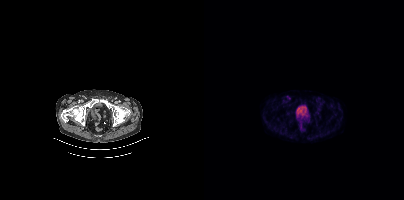
- Left: CT. Right: PSMA PET, same axial level, 18F tracer
- slice 78 of 452
- PET matrix 200×200, 4.1 mm in-plane voxel size
Findings: Coordinates are pixels of the whole 404×200 image, on the PET (right) panel. PSMA-avid tumor lesion bounding box (x1, y1, x2, y2): x1=286 y1=95 x2=290 y2=99.